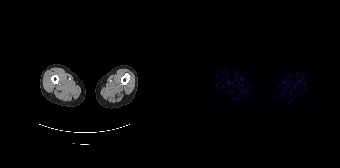
Paired axial CT (left) and PSMA PET (right), 18F tracer. Acquired on Siemens Biograph 64-4R TruePoint. No PSMA-avid tumor lesions on this slice.